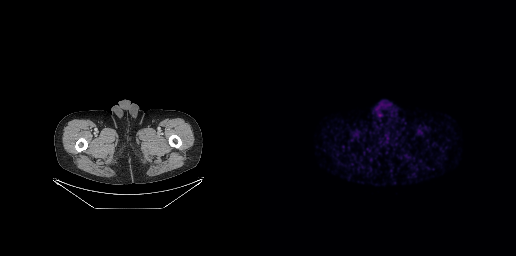
Findings: This slice has no annotated PSMA-avid lesion.
Technique: Left: CT. Right: PSMA PET, same axial level, [68Ga]Ga-PSMA-11 tracer. slice 24 of 263.